Two-panel axial: CT | PSMA PET, [18F]PSMA-1007 tracer.
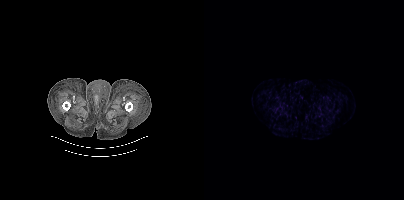
No PSMA-avid tumor lesions on this slice.